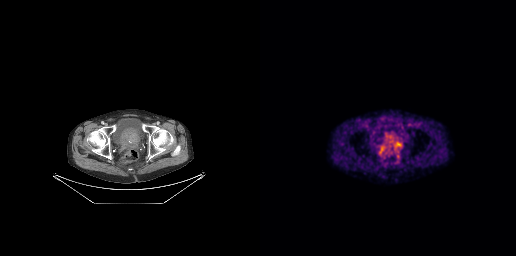
Coordinates are pixels of the whole 516×256 image, on the PET (right) panel. Small PSMA-avid focus (2 to 4 PET voxels across) near (center x, center y): (379, 152).